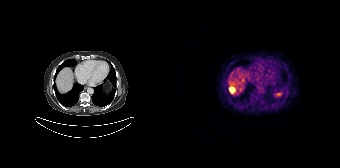
Findings: Coordinates are pixels of the whole 340×168 image, on the PET (right) panel. PSMA-avid tumor lesion bounding box (x0, y0)-(x1, y1): (229, 87)-(234, 93).
Technique: Paired axial CT (left) and PSMA PET (right), [68Ga]Ga-PSMA-11 tracer. acquired on Siemens Biograph 64-4R TruePoint. slice position z = -330 mm.